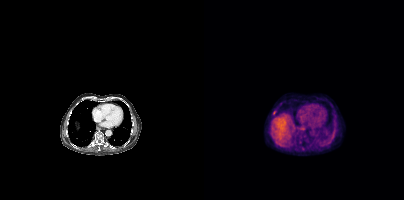
Coordinates are pixels of the whole 404×200 image, on the PET (right) panel. Small PSMA-avid foci (2 to 4 PET voxels across) near (center x, center y): (274, 112) / (302, 147). Left: CT. Right: PSMA PET, same axial level, 18F-PSMA tracer.